modality: PSMA PET/CT | tracer: 68Ga | view: axial | PET matrix: 256×256
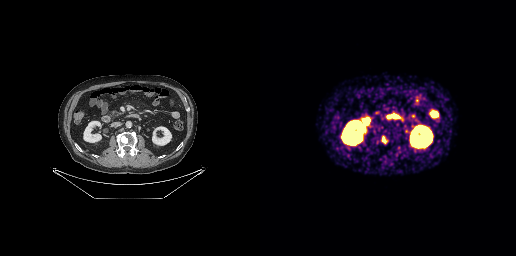
Coordinates are pixels of the whole 516×256 image, on the PET (right) panel. PSMA-avid tumor lesion bounding box (x1, y1, x2, y2): x1=382 y1=136 x2=386 y2=143.